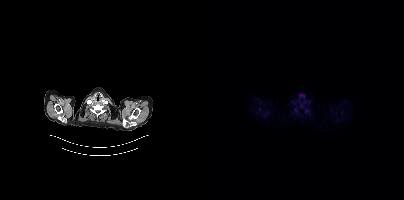
{"image_size":[404,200],"boxes_on":"pet_panel","coord_format":"x0,y0,x1,y1","lesion_bboxes":[],"small_foci_centers":[[306,110]],"modality":"PSMA PET/CT","view":"axial","tracer":"18F"}